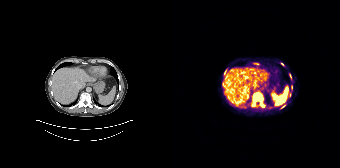
- Two-panel axial: CT | PSMA PET, 68Ga-PSMA tracer
Findings: Coordinates are pixels of the whole 340×168 image, on the PET (right) panel. PSMA-avid tumor lesion bounding boxes (x0,y0,x1,y1): [253,93,264,107], [224,70,226,74], [281,104,285,108]. Small PSMA-avid foci (2 to 4 PET voxels across) near (center x, center y): (253, 105), (291, 88), (290, 94), (282, 63), (290, 75).